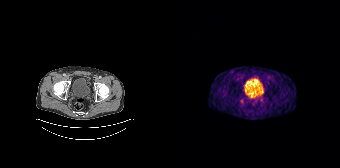
Negative for PSMA-avid disease on this slice.